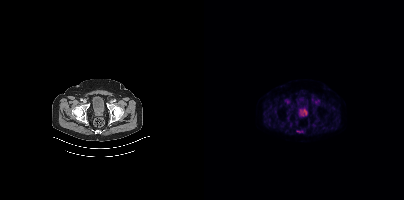
Only PSMA-avid lesion pieces thinner than 2 PET voxels on this slice (not listed).
modality: PSMA PET/CT | tracer: 18F-PSMA | view: axial